Left: CT. Right: PSMA PET, same axial level, 18F-PSMA tracer. Acquired on Siemens Biograph mCT Flow 20.
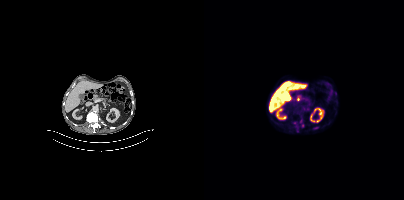
Coordinates are pixels of the whole 404×200 image, on the PET (right) panel. PSMA-avid tumor lesion bounding boxes (partial; 2 more foci not listed):
| # | x0 | y0 | x1 | y1 |
|---|---|---|---|---|
| 1 | 314 | 126 | 318 | 129 |
Small PSMA-avid focus (2 to 4 PET voxels across) near (center x, center y): (302, 125).